Two-panel axial: CT | PSMA PET, [18F]PSMA-1007 tracer. PET matrix 200×200, 4.1 mm in-plane voxel size.
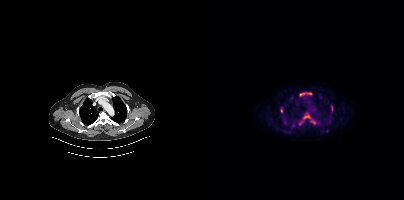
Coordinates are pixels of the whole 404×200 image, on the PET (right) panel. (showing 7 of 8 foci) PSMA-avid tumor lesion bounding boxes (x0,y0,x1,y1): [310,118,316,124], [299,92,311,96], [298,120,303,125], [331,105,333,111], [304,115,309,118], [280,107,282,112]. Small PSMA-avid focus (2 to 4 PET voxels across) near (center x, center y): (326, 130).